Two-panel axial: CT | PSMA PET, [18F]PSMA-1007 tracer. Acquired on Siemens Biograph mCT Flow 20. PET matrix 200×200, 4.1 mm in-plane voxel size.
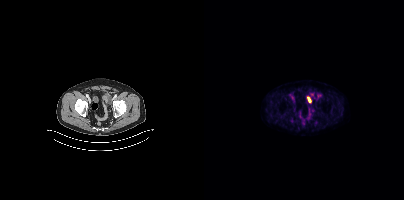
Coordinates are pixels of the whole 404×200 image, on the PET (right) panel. Small PSMA-avid focus (2 to 4 PET voxels across) near (center x, center y): (291, 120).